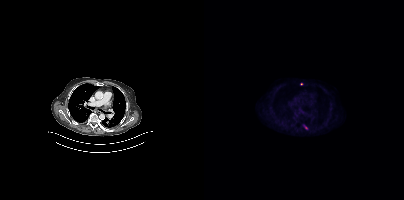
Coordinates are pixels of the whole 404×200 image, on the PET (right) panel. PSMA-avid tumor lesion bounding box (x0, y0)-(x1, y1): (303, 125)-(307, 129). Small PSMA-avid focus (2 to 4 PET voxels across) near (center x, center y): (301, 84).